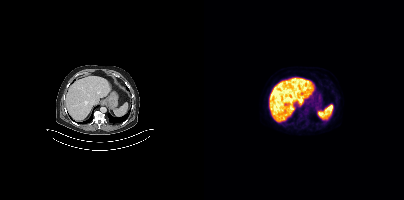
Paired axial CT (left) and PSMA PET (right), 18F tracer. Slice position z = -1130 mm. PET matrix 200×200, 4.1 mm in-plane voxel size. Negative for PSMA-avid disease on this slice.